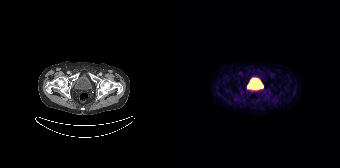
Findings: This slice has no annotated PSMA-avid lesion.
- Two-panel axial: CT | PSMA PET, 68Ga-PSMA tracer
- slice position z = -700 mm
- PET matrix 168×168, 4.1 mm in-plane voxel size